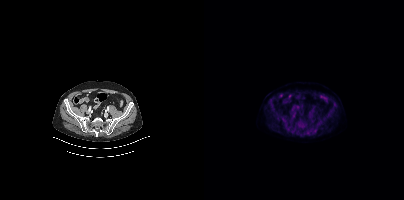
No tumor lesions annotated on this slice. Paired axial CT (left) and PSMA PET (right), 18F-PSMA tracer. Acquired on Siemens Biograph mCT Flow 20. Slice position z = 1 mm.